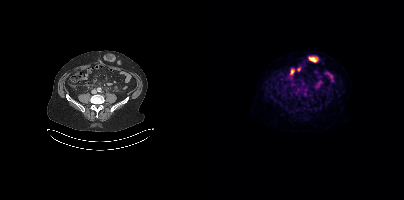
Technique: Paired axial CT (left) and PSMA PET (right), 18F-PSMA tracer. acquired on Siemens Biograph mCT Flow 20. PET matrix 200×200, 4.1 mm in-plane voxel size.
Findings: Coordinates are pixels of the whole 404×200 image, on the PET (right) panel. PSMA-avid tumor lesion bounding box (x1, y1, x2, y2): x1=303 y1=90 x2=307 y2=95.